Technique: Paired axial CT (left) and PSMA PET (right), 18F-PSMA tracer.
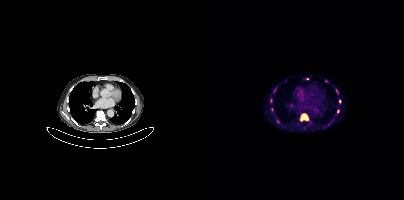
Findings: Coordinates are pixels of the whole 404×200 image, on the PET (right) panel. (showing 4 of 7 foci) PSMA-avid tumor lesion bounding box (x0,y0,x1,y1): [300,113,308,121]. Small PSMA-avid foci (2 to 4 PET voxels across) near (center x, center y): (338, 111), (339, 101), (307, 78).